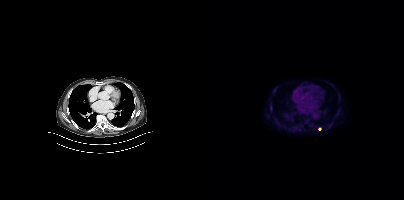
Left: CT. Right: PSMA PET, same axial level, 18F tracer. Slice position z = -994 mm. PET matrix 200×200, 4.1 mm in-plane voxel size. Coordinates are pixels of the whole 404×200 image, on the PET (right) panel. Small PSMA-avid focus (2 to 4 PET voxels across) near (center x, center y): (319, 128).